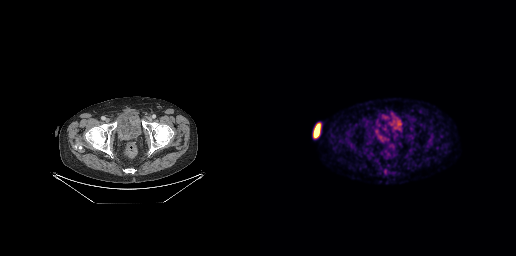
Two-panel axial: CT | PSMA PET, 18F-PSMA tracer. Slice 60 of 263. PET matrix 256×256, 2.7 mm in-plane voxel size. No tumor lesions annotated on this slice.